- Two-panel axial: CT | PSMA PET, [18F]PSMA-1007 tracer
- acquired on Siemens Biograph 64-4R TruePoint
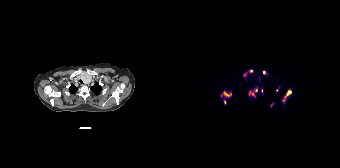
Findings: Coordinates are pixels of the whole 340×168 image, on the PET (right) panel. PSMA-avid tumor lesion bounding boxes (x1, y1, x2, y2): x1=221 y1=90 x2=231 y2=97 / x1=249 y1=88 x2=257 y2=96 / x1=282 y1=90 x2=291 y2=101 / x1=263 y1=70 x2=267 y2=74 / x1=224 y1=100 x2=226 y2=104 / x1=271 y1=102 x2=273 y2=106. Small PSMA-avid foci (2 to 4 PET voxels across) near (center x, center y): (250, 71) / (244, 74) / (261, 90) / (276, 90).